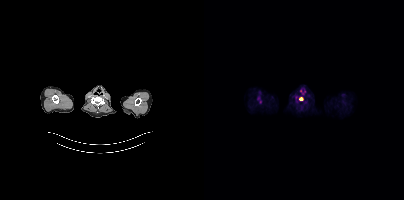
Coordinates are pixels of the whole 404×200 image, on the PET (right) panel. PSMA-avid tumor lesion bounding box (x1, y1, x2, y2): x1=299 y1=97 x2=303 y2=100.